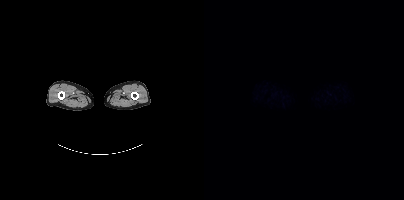
Left: CT. Right: PSMA PET, same axial level, [18F]PSMA-1007 tracer. Acquired on Siemens Biograph mCT Flow 20. PET matrix 200×200, 4.1 mm in-plane voxel size. This slice has no annotated PSMA-avid lesion.